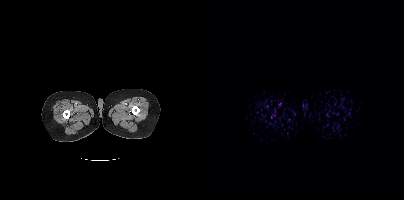
Left: CT. Right: PSMA PET, same axial level, [68Ga]Ga-PSMA-11 tracer. Slice position z = 163 mm. No PSMA-avid tumor lesions on this slice.